Technique: Left: CT. Right: PSMA PET, same axial level, 68Ga tracer. acquired on Siemens Biograph mCT Flow 20.
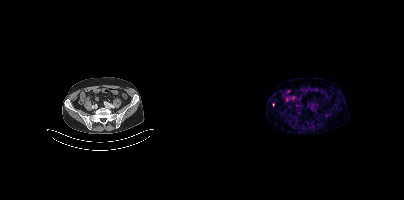
Findings: Coordinates are pixels of the whole 404×200 image, on the PET (right) panel. Small PSMA-avid focus (2 to 4 PET voxels across) near (center x, center y): (273, 104).